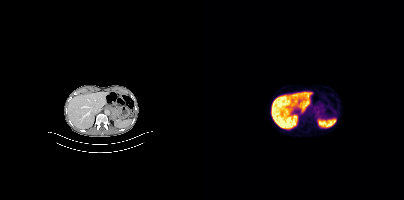
Findings: No PSMA-avid tumor lesions on this slice.
Technique: Two-panel axial: CT | PSMA PET, 18F tracer. acquired on Siemens Biograph mCT Flow 20.